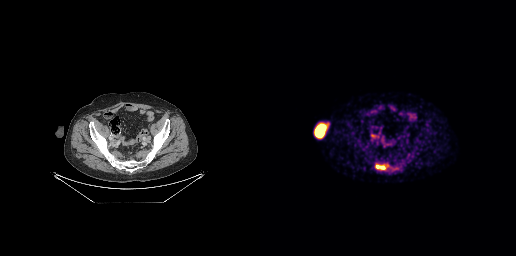
modality: PSMA PET/CT | tracer: 18F | view: axial | PET matrix: 256×256
Coordinates are pixels of the whole 516×256 image, on the PET (right) panel. PSMA-avid tumor lesion bounding box (x0,y0,x1,y1): [375,164,388,169].